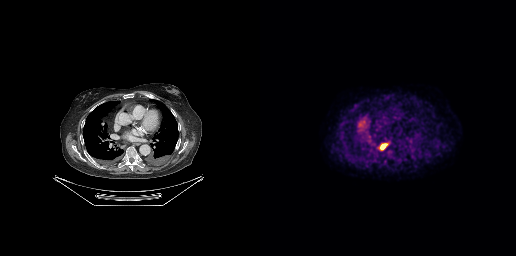
Coordinates are pixels of the whole 516×256 image, on the PET (right) panel. PSMA-avid tumor lesion bounding boxes:
| # | x0 | y0 | x1 | y1 |
|---|---|---|---|---|
| 1 | 377 | 142 | 389 | 149 |
Paired axial CT (left) and PSMA PET (right), 18F-PSMA tracer. Acquired on GE Discovery 690. Slice position z = -407 mm. PET matrix 256×256, 2.7 mm in-plane voxel size.